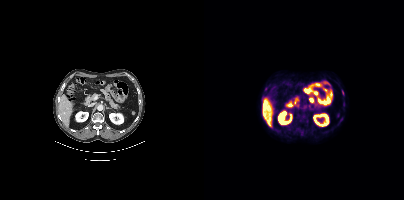
Left: CT. Right: PSMA PET, same axial level, [18F]PSMA-1007 tracer. Coordinates are pixels of the whole 404×200 image, on the PET (right) panel. PSMA-avid tumor lesion bounding box (x0, y0)-(x1, y1): (342, 90)-(343, 94). Small PSMA-avid focus (2 to 4 PET voxels across) near (center x, center y): (265, 89).